- Two-panel axial: CT | PSMA PET, 18F-PSMA tracer
- PET matrix 200×200, 4.1 mm in-plane voxel size
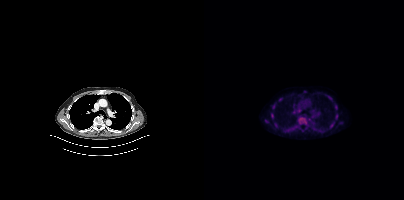
Findings: Coordinates are pixels of the whole 404×200 image, on the PET (right) panel. (showing 7 of 8 foci) PSMA-avid tumor lesion bounding boxes (x0, y0)-(x1, y1): (298, 117)-(306, 123) | (335, 105)-(337, 109). Small PSMA-avid foci (2 to 4 PET voxels across) near (center x, center y): (272, 115) | (331, 98) | (273, 106) | (266, 121) | (336, 114).